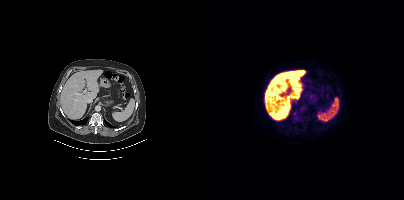
Technique: Paired axial CT (left) and PSMA PET (right), 18F tracer.
Findings: Negative for PSMA-avid disease on this slice.